modality: PSMA PET/CT | tracer: 18F-PSMA | view: axial
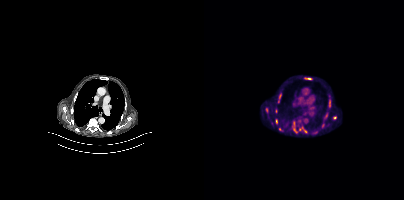
Coordinates are pixels of the whole 404×200 image, on the PET (right) panel. (showing 9 of 11 foci) PSMA-avid tumor lesion bounding boxes (x1, y1, x2, y2): x1=293 y1=121 x2=295 y2=128 / x1=275 y1=119 x2=277 y2=123 / x1=265 y1=108 x2=268 y2=112 / x1=278 y1=98 x2=279 y2=102. Small PSMA-avid foci (2 to 4 PET voxels across) near (center x, center y): (334, 117) / (276, 110) / (280, 93) / (326, 115) / (305, 131).